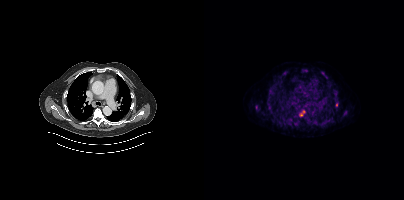
Left: CT. Right: PSMA PET, same axial level, 18F-PSMA tracer. PET matrix 200×200, 4.1 mm in-plane voxel size. Coordinates are pixels of the whole 404×200 image, on the PET (right) panel. (showing 11 of 12 foci) PSMA-avid tumor lesion bounding boxes (x1, y1, x2, y2): x1=299 y1=111 x2=306 y2=118; x1=327 y1=117 x2=333 y2=122; x1=302 y1=69 x2=307 y2=72; x1=322 y1=72 x2=327 y2=78; x1=335 y1=102 x2=338 y2=106; x1=281 y1=72 x2=285 y2=75; x1=256 y1=105 x2=257 y2=109. Small PSMA-avid foci (2 to 4 PET voxels across) near (center x, center y): (269, 96); (271, 112); (345, 113); (295, 123).